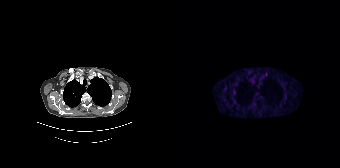
Coordinates are pixels of the whole 340×168 image, on the PET (right) panel. Small PSMA-avid focus (2 to 4 PET voxels across) near (center x, center y): (233, 92).